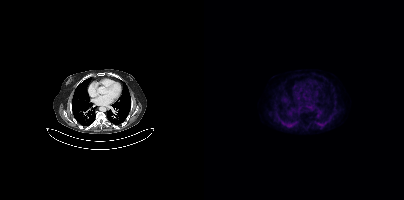
This slice has no annotated PSMA-avid lesion. Left: CT. Right: PSMA PET, same axial level, 18F tracer. PET matrix 200×200, 4.1 mm in-plane voxel size.